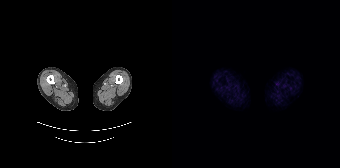
Findings: Negative for PSMA-avid disease on this slice.
Technique: Two-panel axial: CT | PSMA PET, 68Ga tracer. slice 20 of 195. PET matrix 168×168, 4.1 mm in-plane voxel size.